modality: PSMA PET/CT | tracer: 18F | view: axial
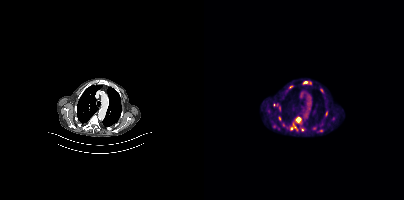
Coordinates are pixels of the whole 404×200 image, on the PET (right) panel. (showing 8 of 9 foci) PSMA-avid tumor lesion bounding boxes (x0,y0,x1,y1): [294,116,301,126] [273,103,280,111] [285,85,291,94] [283,123,287,128] [274,126,278,129] [319,129,323,132] [278,116,280,120]. Small PSMA-avid focus (2 to 4 PET voxels across) near (center x, center y): (315, 127).